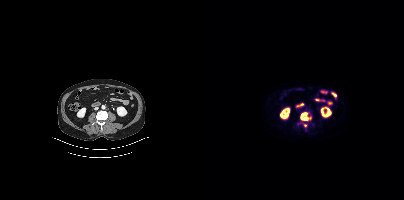
Coordinates are pixels of the whole 404×200 image, on the PET (right) panel. PSMA-avid tumor lesion bounding box (x1, y1, x2, y2): x1=300 y1=112 x2=310 y2=120. Small PSMA-avid focus (2 to 4 PET voxels across) near (center x, center y): (305, 125).